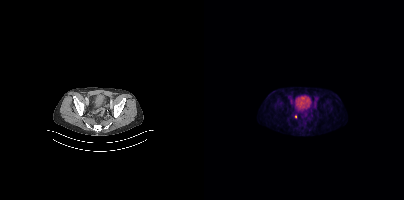
Findings: Coordinates are pixels of the whole 404×200 image, on the PET (right) panel. Small PSMA-avid focus (2 to 4 PET voxels across) near (center x, center y): (295, 116).
- Left: CT. Right: PSMA PET, same axial level, 18F-PSMA tracer